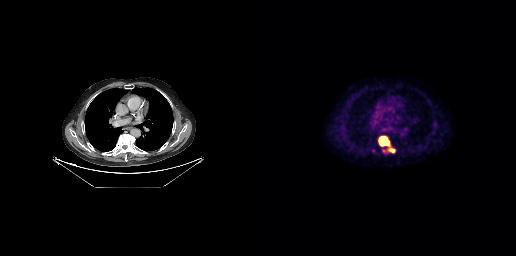
Coordinates are pixels of the whole 516×256 image, on the PET (right) panel. PSMA-avid tumor lesion bounding box (x1, y1, x2, y2): x1=378 y1=136 x2=395 y2=152. Small PSMA-avid foci (2 to 4 PET voxels across) near (center x, center y): (435, 124) / (383, 150).
modality: PSMA PET/CT | tracer: [18F]PSMA-1007 | view: axial | PET matrix: 256×256